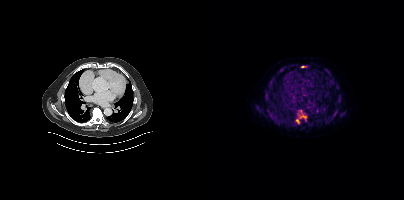
Paired axial CT (left) and PSMA PET (right), 18F tracer. Slice position z = -382 mm. PET matrix 200×200, 4.1 mm in-plane voxel size. Coordinates are pixels of the whole 404×200 image, on the PET (right) panel. (showing 15 of 17 foci) PSMA-avid tumor lesion bounding boxes (x1, y1, x2, y2): x1=297 y1=109 x2=305 y2=117 / x1=269 y1=113 x2=274 y2=118 / x1=331 y1=112 x2=337 y2=118 / x1=265 y1=96 x2=268 y2=101 / x1=341 y1=112 x2=345 y2=116 / x1=337 y1=98 x2=340 y2=103 / x1=296 y1=119 x2=299 y2=123 / x1=301 y1=65 x2=306 y2=67 / x1=304 y1=117 x2=307 y2=121. Small PSMA-avid foci (2 to 4 PET voxels across) near (center x, center y): (337, 87) / (280, 71) / (328, 121) / (330, 74) / (293, 123) / (336, 82).